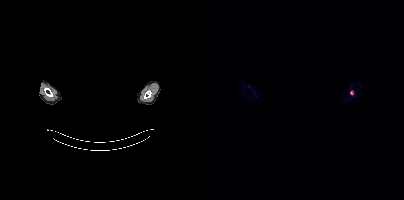
Left: CT. Right: PSMA PET, same axial level, 18F-PSMA tracer. Acquired on Siemens Biograph mCT Flow 20. PET matrix 200×200, 4.1 mm in-plane voxel size. Any black rectangle over the head is a privacy mask, not anatomy. Coordinates are pixels of the whole 404×200 image, on the PET (right) panel. Small PSMA-avid focus (2 to 4 PET voxels across) near (center x, center y): (351, 92).